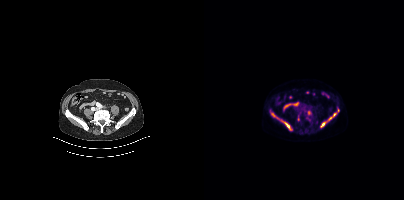
- Left: CT. Right: PSMA PET, same axial level, 18F tracer
- slice position z = -1399 mm
Findings: Coordinates are pixels of the whole 404×200 image, on the PET (right) panel. (showing 6 of 7 foci) PSMA-avid tumor lesion bounding boxes (x1, y1, x2, y2): x1=281 y1=120 x2=291 y2=130 | x1=327 y1=112 x2=336 y2=121 | x1=321 y1=122 x2=325 y2=127 | x1=271 y1=113 x2=277 y2=118. Small PSMA-avid foci (2 to 4 PET voxels across) near (center x, center y): (338, 110) | (309, 119).